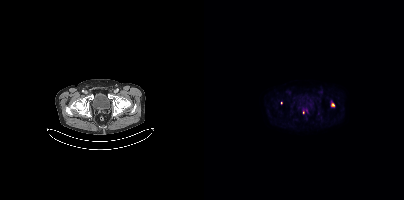
Coordinates are pixels of the whole 404×200 image, on the PET (right) panel. (showing 1 of 4 foci) Small PSMA-avid focus (2 to 4 PET voxels across) near (center x, center y): (303, 110).